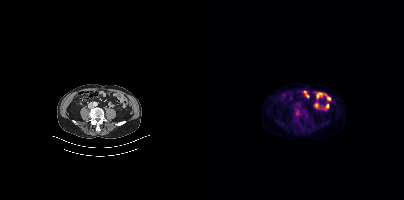
Coordinates are pixels of the whole 404×200 image, on the PET (right) panel. Small PSMA-avid focus (2 to 4 PET voxels across) near (center x, center y): (297, 113).